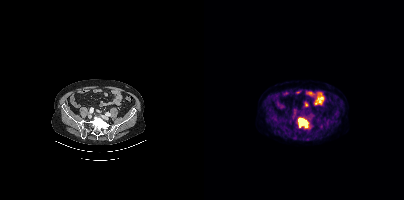
Coordinates are pixels of the whole 404×200 image, on the PET (right) panel. PSMA-avid tumor lesion bounding box (x0, y0)-(x1, y1): (298, 118)-(308, 127).
modality: PSMA PET/CT | tracer: 18F-PSMA | view: axial